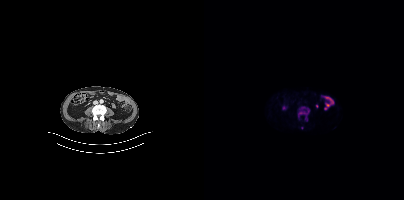
Only PSMA-avid lesion pieces thinner than 2 PET voxels on this slice (not listed).